Technique: Left: CT. Right: PSMA PET, same axial level, 68Ga tracer.
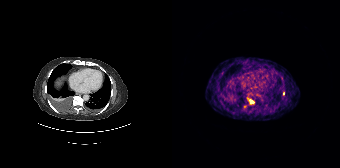
Findings: Coordinates are pixels of the whole 340×168 image, on the PET (right) panel. (showing 2 of 3 foci) Small PSMA-avid foci (2 to 4 PET voxels across) near (center x, center y): (283, 93); (250, 101).